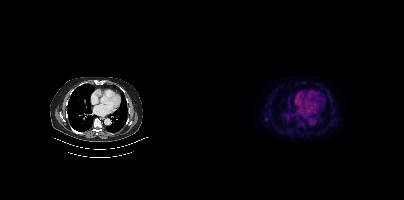
Coordinates are pixels of the whole 404×200 image, on the PET (right) panel. Small PSMA-avid focus (2 to 4 PET voxels across) near (center x, center y): (266, 119).